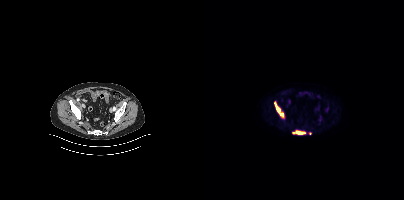
Coordinates are pixels of the whole 404×200 image, on the PET (right) panel. PSMA-avid tumor lesion bounding boxes (x1, y1, x2, y2): x1=274 y1=102 x2=283 y2=117 / x1=292 y1=131 x2=305 y2=134. Small PSMA-avid focus (2 to 4 PET voxels across) near (center x, center y): (310, 133).
modality: PSMA PET/CT | tracer: 18F | view: axial